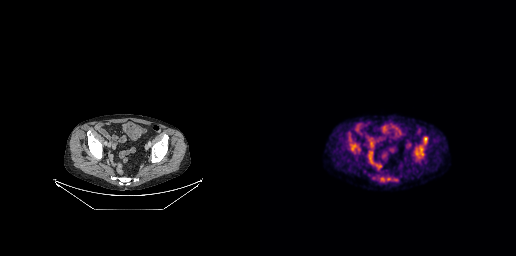
- Paired axial CT (left) and PSMA PET (right), [18F]PSMA-1007 tracer
- PET matrix 256×256, 2.7 mm in-plane voxel size
Findings: Coordinates are pixels of the whole 516×256 image, on the PET (right) panel. (showing 4 of 6 foci) PSMA-avid tumor lesion bounding boxes (x0,y0,x1,y1): [414,136,427,157] [350,143,359,150]. Small PSMA-avid foci (2 to 4 PET voxels across) near (center x, center y): (382, 179) (388, 179).